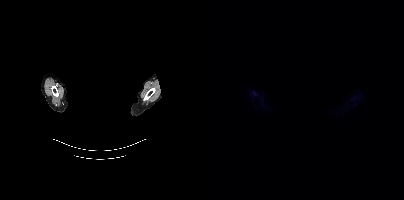
Two-panel axial: CT | PSMA PET, 18F tracer. Slice position z = -352 mm. PET matrix 200×200, 4.1 mm in-plane voxel size. The face region was removed for patient privacy by blanking a rectangle over the head. Negative for PSMA-avid disease on this slice.